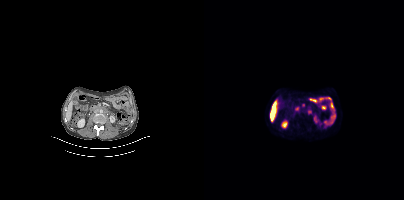
Left: CT. Right: PSMA PET, same axial level, [18F]PSMA-1007 tracer. Slice position z = -1338 mm. PET matrix 200×200, 4.1 mm in-plane voxel size.
Coordinates are pixels of the whole 404×200 image, on the PET (right) panel. PSMA-avid tumor lesion bounding boxes (partial; 1 more focus not listed):
| # | x0 | y0 | x1 | y1 |
|---|---|---|---|---|
| 1 | 308 | 109 | 311 | 114 |
Small PSMA-avid focus (2 to 4 PET voxels across) near (center x, center y): (303, 105).